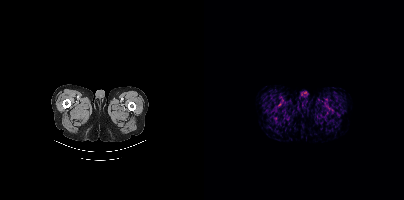
{"modality":"PSMA PET/CT","view":"axial","tracer":"[18F]PSMA-1007","image_size":[404,200],"boxes_on":"pet_panel","coord_format":"x0,y0,x1,y1","psma_avid_lesions":false}